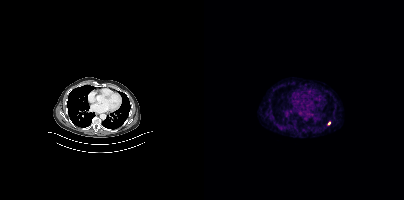
Coordinates are pixels of the whole 404×200 image, on the PET (right) panel. Small PSMA-avid focus (2 to 4 PET voxels across) near (center x, center y): (329, 123). Left: CT. Right: PSMA PET, same axial level, 68Ga-PSMA tracer. Slice position z = -1066 mm. PET matrix 200×200, 4.1 mm in-plane voxel size.